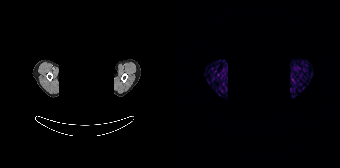
{"modality":"PSMA PET/CT","view":"axial","tracer":"68Ga-PSMA","image_size":[340,168],"boxes_on":"pet_panel","coord_format":"x0,y0,x1,y1","deidentification":"face masked with black rectangle","psma_avid_lesions":false}